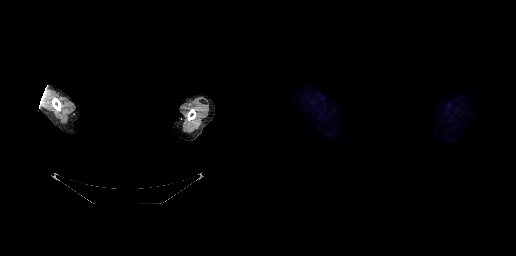
- any black rectangle over the head is a privacy mask, not anatomy
- Left: CT. Right: PSMA PET, same axial level, 18F-PSMA tracer
- acquired on GE Discovery 690
- slice 253 of 263
- PET matrix 256×256, 2.7 mm in-plane voxel size
Findings: This slice has no annotated PSMA-avid lesion.